Left: CT. Right: PSMA PET, same axial level, 18F-PSMA tracer.
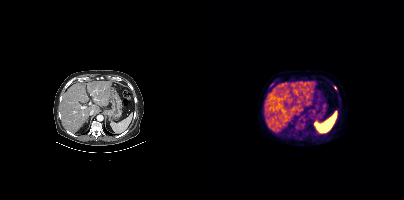
Coordinates are pixels of the whole 404×200 image, on the PET (right) panel. Small PSMA-avid foci (2 to 4 PET voxels across) near (center x, center y): (271, 84) | (335, 87) | (299, 118) | (293, 134).